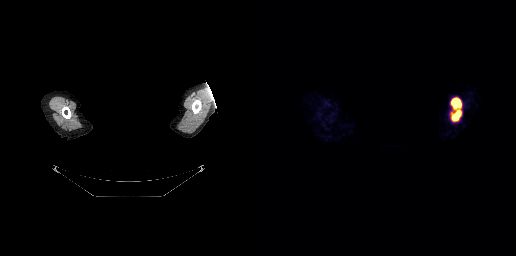
- the head region is masked for de-identification
- Paired axial CT (left) and PSMA PET (right), 68Ga tracer
- slice 284 of 299
Findings: Coordinates are pixels of the whole 516×256 image, on the PET (right) panel. PSMA-avid tumor lesion bounding box (x0, y0)-(x1, y1): (451, 97)-(461, 121).